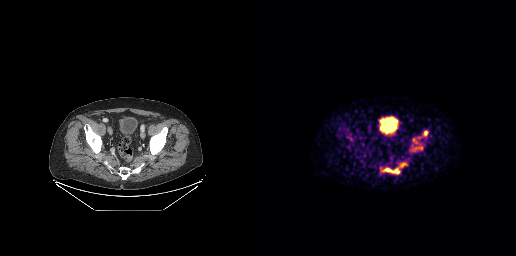
{"image_size":[516,256],"boxes_on":"pet_panel","coord_format":"x0,y0,x1,y1","partial":true,"lesion_bboxes":[[383,168,399,173],[424,131,427,135],[401,163,405,166]],"small_foci_centers":[[421,147]],"modality":"PSMA PET/CT","view":"axial","tracer":"68Ga"}